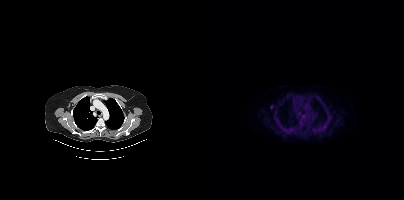
- Left: CT. Right: PSMA PET, same axial level, 18F-PSMA tracer
- acquired on Siemens Biograph mCT Flow 20
- PET matrix 200×200, 4.1 mm in-plane voxel size
Findings: Coordinates are pixels of the whole 404×200 image, on the PET (right) panel. Small PSMA-avid focus (2 to 4 PET voxels across) near (center x, center y): (271, 106).